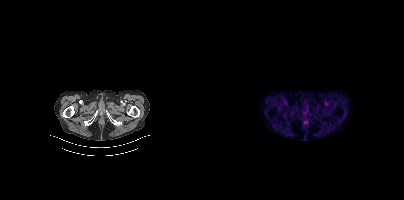
Technique: Left: CT. Right: PSMA PET, same axial level, [68Ga]Ga-PSMA-11 tracer. PET matrix 200×200, 4.1 mm in-plane voxel size.
Findings: Negative for PSMA-avid disease on this slice.